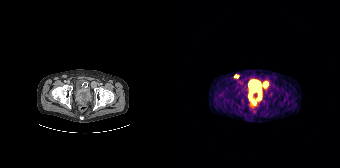
Coordinates are pixels of the whole 340×168 image, on the PET (right) panel. PSMA-avid tumor lesion bounding boxes (x1, y1, x2, y2): x1=248 y1=89 x2=261 y2=104 | x1=263 y1=81 x2=268 y2=87 | x1=234 y1=74 x2=238 y2=77.